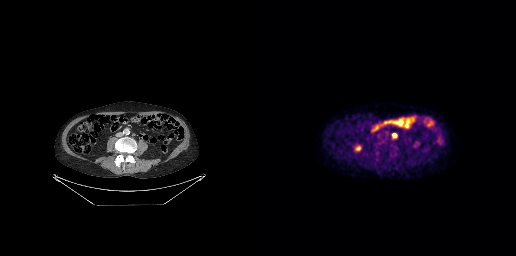
{"modality":"PSMA PET/CT","view":"axial","tracer":"18F-PSMA","image_size":[516,256],"boxes_on":"pet_panel","coord_format":"x0,y0,x1,y1","lesion_bboxes":[[392,133,396,137]]}